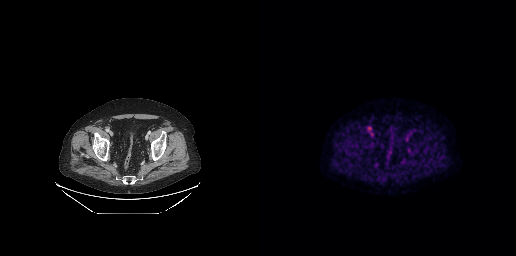
Coordinates are pixels of the whole 516×256 image, on the PET (right) panel. (showing 1 of 2 foci) Small PSMA-avid focus (2 to 4 PET voxels across) near (center x, center y): (369, 128).
modality: PSMA PET/CT | tracer: 18F-PSMA | view: axial